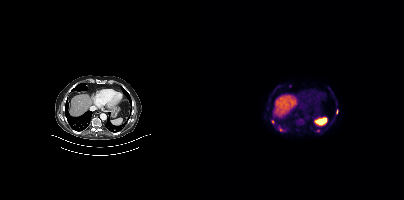
- Left: CT. Right: PSMA PET, same axial level, 18F tracer
Findings: Coordinates are pixels of the whole 404×200 image, on the PET (right) panel. (showing 3 of 5 foci) PSMA-avid tumor lesion bounding box (x0,y0,x1,y1): [279,127,283,131]. Small PSMA-avid foci (2 to 4 PET voxels across) near (center x, center y): (272, 121) (318, 130).